Paired axial CT (left) and PSMA PET (right), 18F-PSMA tracer. PET matrix 200×200, 4.1 mm in-plane voxel size.
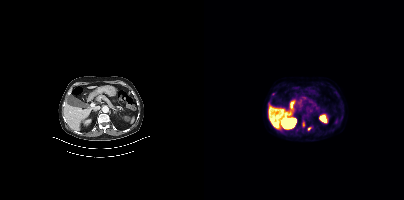
Coordinates are pixels of the whole 404×200 image, on the PET (right) panel. Small PSMA-avid foci (2 to 4 PET voxels across) near (center x, center y): (309, 128) | (303, 124) | (272, 94).